- Left: CT. Right: PSMA PET, same axial level, 18F tracer
- acquired on Siemens Biograph mCT Flow 20
- PET matrix 200×200, 4.1 mm in-plane voxel size
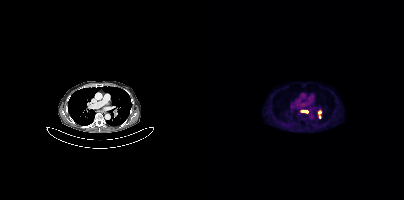
Findings: Coordinates are pixels of the whole 404×200 image, on the PET (right) panel. PSMA-avid tumor lesion bounding boxes (x1, y1, x2, y2): x1=300 y1=109 x2=308 y2=113; x1=318 y1=110 x2=321 y2=118.